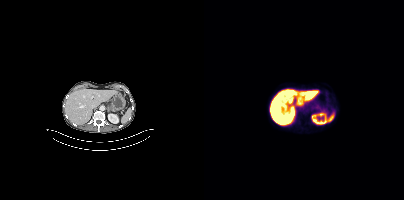
This slice has no annotated PSMA-avid lesion. Paired axial CT (left) and PSMA PET (right), 18F-PSMA tracer. PET matrix 200×200, 4.1 mm in-plane voxel size.